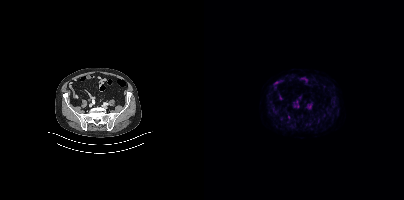
Coordinates are pixels of the whole 404×200 image, on the PET (right) panel. Small PSMA-avid focus (2 to 4 PET voxels across) near (center x, center y): (289, 116).